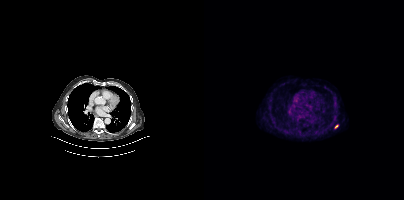
Coordinates are pixels of the whole 404×200 image, on the PET (right) panel. Small PSMA-avid focus (2 to 4 PET voxels across) near (center x, center y): (336, 126).